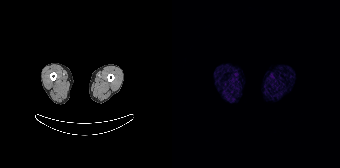
Left: CT. Right: PSMA PET, same axial level, 68Ga-PSMA tracer. Acquired on Siemens Biograph 64-4R TruePoint. Slice 12 of 195. No tumor lesions annotated on this slice.